modality: PSMA PET/CT | tracer: 18F | view: axial | PET matrix: 200×200
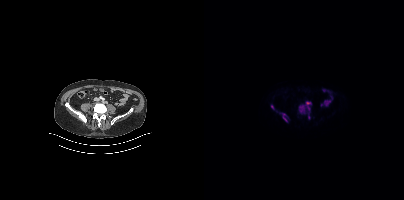
Coordinates are pixels of the whole 404×200 image, on the PET (right) panel. PSMA-avid tumor lesion bounding boxes (x1, y1, x2, y2): x1=298 y1=101 x2=311 y2=112; x1=282 y1=113 x2=287 y2=122; x1=271 y1=105 x2=274 y2=109. Small PSMA-avid focus (2 to 4 PET voxels across) near (center x, center y): (309, 117).